Technique: Paired axial CT (left) and PSMA PET (right), 18F-PSMA tracer. slice 205 of 389.
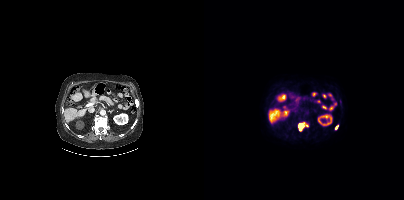
Findings: Coordinates are pixels of the whole 404×200 image, on the PET (right) panel. PSMA-avid tumor lesion bounding box (x1, y1, x2, y2): x1=298 y1=123 x2=308 y2=130. Small PSMA-avid focus (2 to 4 PET voxels across) near (center x, center y): (336, 127).